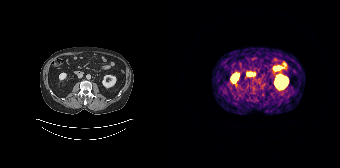
modality: PSMA PET/CT | tracer: 68Ga-PSMA | view: axial | PET matrix: 168×168
This slice has no annotated PSMA-avid lesion.